modality: PSMA PET/CT | tracer: 18F | view: axial | PET matrix: 200×200 | de-identification: privacy mask over head
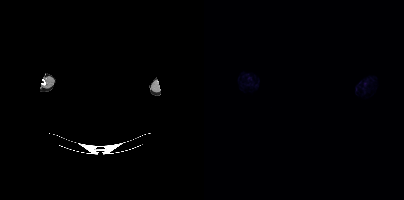
Negative for PSMA-avid disease on this slice.